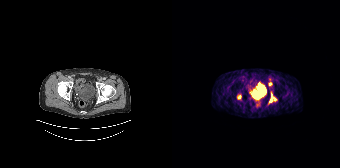
Coordinates are pixels of the whole 340×168 image, on the PET (right) panel. PSMA-avid tumor lesion bounding boxes:
| # | x0 | y0 | x1 | y1 |
|---|---|---|---|---|
| 1 | 270 | 93 | 273 | 101 |
| 2 | 237 | 95 | 241 | 99 |
Small PSMA-avid foci (2 to 4 PET voxels across) near (center x, center y): (270, 83); (275, 99); (269, 79).
Paired axial CT (left) and PSMA PET (right), 68Ga tracer. Slice 55 of 195.